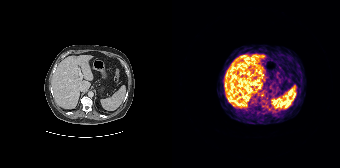
{"modality":"PSMA PET/CT","view":"axial","tracer":"68Ga","image_size":[340,168],"boxes_on":"pet_panel","coord_format":"x0,y0,x1,y1","psma_avid_lesions":false}